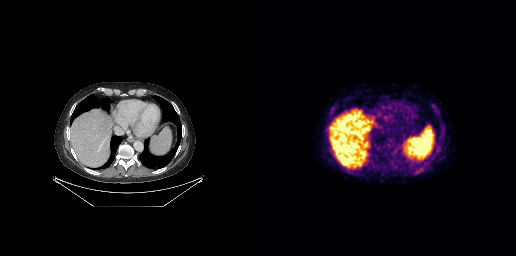
This slice has no annotated PSMA-avid lesion.
modality: PSMA PET/CT | tracer: [18F]PSMA-1007 | view: axial